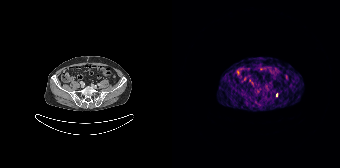
Coordinates are pixels of the whole 340×168 image, on the PET (right) panel. Small PSMA-avid focus (2 to 4 PET voxels across) near (center x, center y): (276, 94).